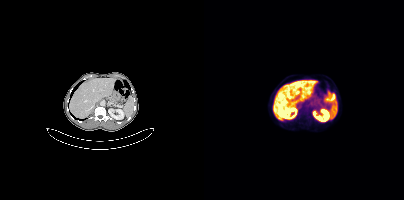
No PSMA-avid tumor lesions on this slice.